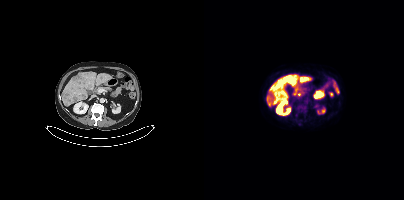
Technique: Left: CT. Right: PSMA PET, same axial level, 18F tracer. slice position z = -1291 mm.
Findings: Coordinates are pixels of the whole 404×200 image, on the PET (right) panel. PSMA-avid tumor lesion bounding boxes (x1, y1, x2, y2): x1=276 y1=81 x2=282 y2=87; x1=290 y1=79 x2=295 y2=85; x1=283 y1=76 x2=287 y2=80; x1=302 y1=77 x2=306 y2=80.